de-identification: facial region redacted | modality: PSMA PET/CT | tracer: 18F-PSMA | view: axial | PET matrix: 256×256
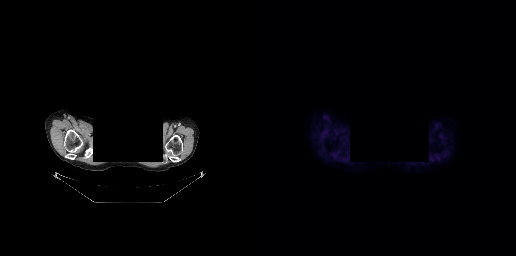
This slice has no annotated PSMA-avid lesion.